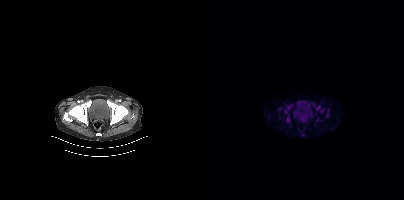
Coordinates are pixels of the whole 404×200 image, on the PET (right) panel. (showing 5 of 9 foci) PSMA-avid tumor lesion bounding boxes (x0,y0,x1,y1): [284,110,289,122], [316,105,320,110]. Small PSMA-avid foci (2 to 4 PET voxels across) near (center x, center y): (321, 110), (288, 107), (327, 115). Paired axial CT (left) and PSMA PET (right), [18F]PSMA-1007 tracer. Acquired on Siemens Biograph mCT Flow 20.